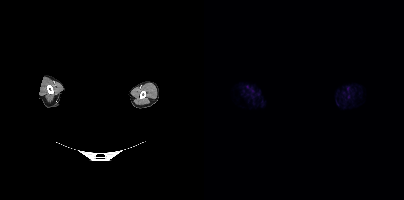
Technique: Paired axial CT (left) and PSMA PET (right), [18F]PSMA-1007 tracer. acquired on Siemens Biograph mCT Flow 20.
Note: De-identified by setting a box covering the face to black before release.
Findings: This slice has no annotated PSMA-avid lesion.